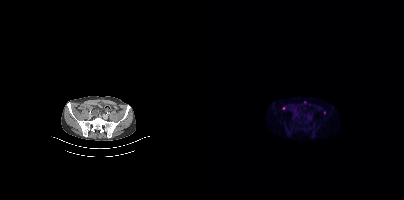
Findings: Only PSMA-avid lesion pieces thinner than 2 PET voxels on this slice (not listed).
Technique: Two-panel axial: CT | PSMA PET, 18F tracer. acquired on Siemens Biograph mCT Flow 20.